Technique: Paired axial CT (left) and PSMA PET (right), 18F tracer. acquired on Siemens Biograph mCT Flow 20. slice 56 of 409. PET matrix 200×200, 4.1 mm in-plane voxel size.
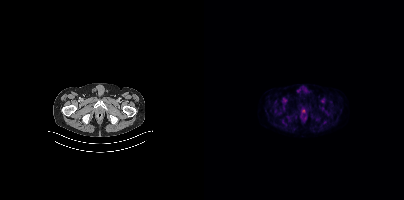
Findings: No PSMA-avid tumor lesions on this slice.